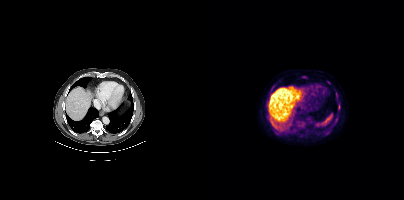
Paired axial CT (left) and PSMA PET (right), [18F]PSMA-1007 tracer. Slice 263 of 438. Coordinates are pixels of the whole 404×200 image, on the PET (right) panel. (showing 3 of 4 foci) PSMA-avid tumor lesion bounding box (x0, y0)-(x1, y1): (338, 104)-(340, 109). Small PSMA-avid foci (2 to 4 PET voxels across) near (center x, center y): (304, 77) / (328, 82).